- Two-panel axial: CT | PSMA PET, [68Ga]Ga-PSMA-11 tracer
- slice 116 of 195
- PET matrix 168×168, 4.1 mm in-plane voxel size
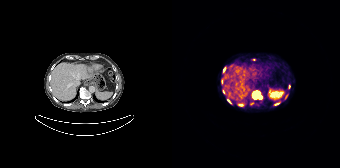
Findings: Coordinates are pixels of the whole 340×168 image, on the PET (right) panel. PSMA-avid tumor lesion bounding boxes (x0, y0)-(x1, y1): (253, 91)-(261, 98) / (227, 99)-(231, 103) / (223, 67)-(225, 71) / (221, 80)-(222, 84). Small PSMA-avid foci (2 to 4 PET voxels across) near (center x, center y): (240, 104) / (254, 59) / (289, 86) / (223, 91) / (278, 103).